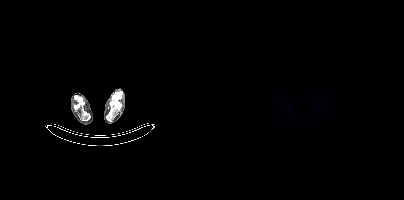
- Left: CT. Right: PSMA PET, same axial level, 18F-PSMA tracer
- slice 57 of 963
Findings: No PSMA-avid tumor lesions on this slice.